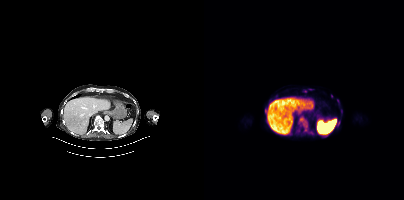
{"image_size":[404,200],"boxes_on":"pet_panel","coord_format":"x0,y0,x1,y1","partial":true,"lesion_bboxes":[[299,116,313,134],[308,88,313,90],[297,126,300,132],[321,136,326,137]],"small_foci_centers":[[337,124],[341,111],[338,100],[265,110],[305,91],[331,96]],"modality":"PSMA PET/CT","view":"axial","tracer":"18F"}